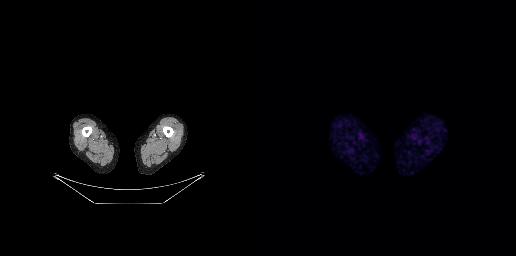
Paired axial CT (left) and PSMA PET (right), [68Ga]Ga-PSMA-11 tracer. Slice 12 of 263. No tumor lesions annotated on this slice.